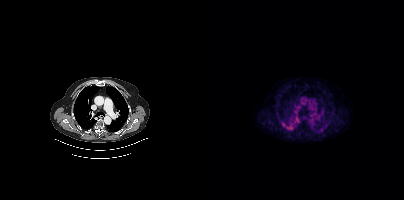
{"modality":"PSMA PET/CT","view":"axial","tracer":"18F-PSMA","image_size":[404,200],"boxes_on":"pet_panel","coord_format":"x0,y0,x1,y1","psma_avid_lesions":false}